Left: CT. Right: PSMA PET, same axial level, 68Ga tracer. Slice 91 of 389. PET matrix 200×200, 4.1 mm in-plane voxel size.
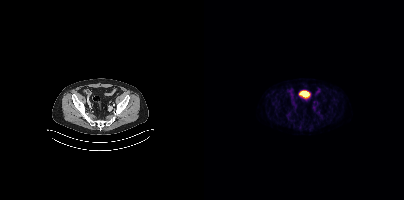
No PSMA-avid tumor lesions on this slice.